Technique: Paired axial CT (left) and PSMA PET (right), 18F-PSMA tracer. slice 68 of 427.
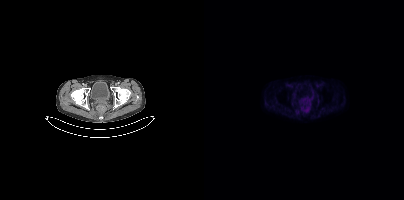
Findings: Coordinates are pixels of the whole 404×200 image, on the PET (right) panel. (showing 1 of 2 foci) PSMA-avid tumor lesion bounding box (x0, y0)-(x1, y1): (305, 107)-(308, 111).